- Left: CT. Right: PSMA PET, same axial level, [18F]PSMA-1007 tracer
- acquired on Siemens Biograph 64-4R TruePoint
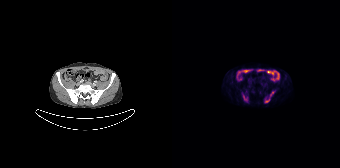
Findings: Coordinates are pixels of the whole 340×168 image, on the PET (right) panel. PSMA-avid tumor lesion bounding boxes (x0,y0,x1,y1): [243,95,247,101] [265,99,269,102]. Small PSMA-avid focus (2 to 4 PET voxels across) near (center x, center y): (272, 93).